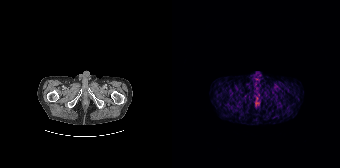
Negative for PSMA-avid disease on this slice.